Two-panel axial: CT | PSMA PET, [18F]PSMA-1007 tracer. Acquired on GE Discovery 690.
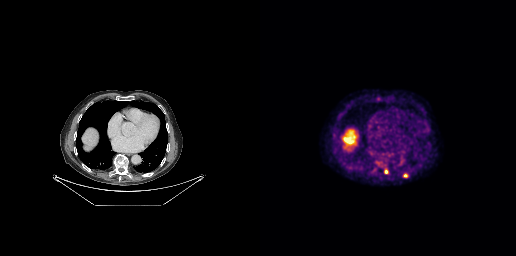
Coordinates are pixels of the whole 516×256 image, on the PET (right) panel. PSMA-avid tumor lesion bounding boxes (x0,y0,x1,y1): [384,168,388,173] [403,174,407,177]. Small PSMA-avid focus (2 to 4 PET voxels across) near (center x, center y): (377, 163).